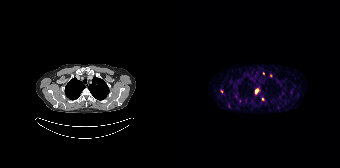
Technique: Paired axial CT (left) and PSMA PET (right), 68Ga-PSMA tracer. slice 155 of 195.
Findings: Coordinates are pixels of the whole 340×168 image, on the PET (right) panel. (showing 5 of 7 foci) PSMA-avid tumor lesion bounding box (x0,y0,x1,y1): [255,89,258,93]. Small PSMA-avid foci (2 to 4 PET voxels across) near (center x, center y): (263, 99); (221, 91); (270, 75); (235, 96).